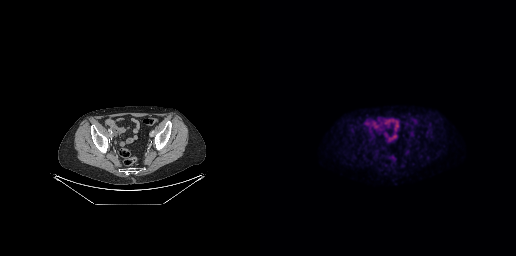
No PSMA-avid tumor lesions on this slice.